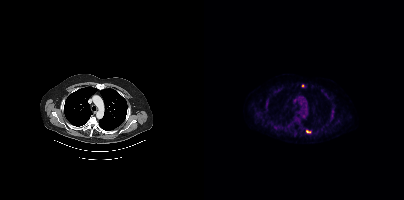
Coordinates are pixels of the whole 404×200 image, on the PET (right) panel. PSMA-avid tumor lesion bounding box (x1, y1, x2, y2): x1=306 y1=130 x2=310 y2=132. Small PSMA-avid focus (2 to 4 PET voxels across) near (center x, center y): (302, 85).